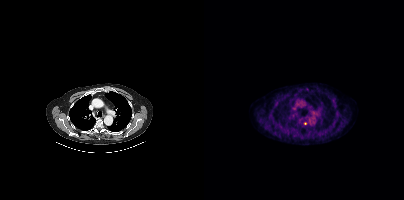
Coordinates are pixels of the whole 404×200 image, on the PET (right) panel. Small PSMA-avid focus (2 to 4 PET voxels across) near (center x, center y): (305, 123). Two-panel axial: CT | PSMA PET, [18F]PSMA-1007 tracer. Acquired on Siemens Biograph mCT Flow 20. PET matrix 200×200, 4.1 mm in-plane voxel size.